Two-panel axial: CT | PSMA PET, 18F-PSMA tracer. PET matrix 200×200, 4.1 mm in-plane voxel size.
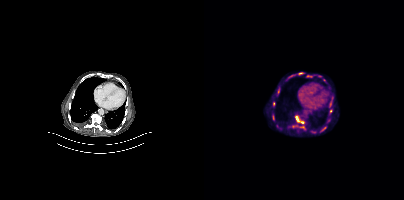
Coordinates are pixels of the whole 404×200 image, on the PET (right) panel. PSMA-avid tumor lesion bounding boxes (partial; 1 more focus not listed):
| # | x0 | y0 | x1 | y1 |
|---|---|---|---|---|
| 1 | 295 | 116 | 303 | 123 |